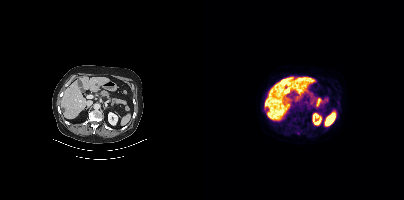
Findings: Only PSMA-avid lesion pieces thinner than 2 PET voxels on this slice (not listed).
Technique: Left: CT. Right: PSMA PET, same axial level, 18F-PSMA tracer.